modality: PSMA PET/CT | tracer: 68Ga | view: axial
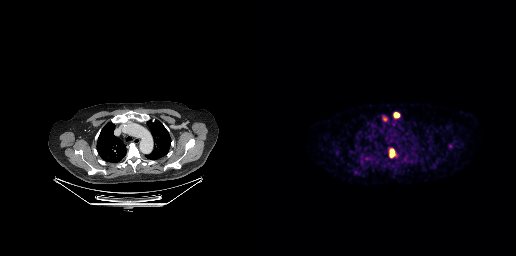
Coordinates are pixels of the whole 516×256 image, on the PET (right) panel. PSMA-avid tumor lesion bounding boxes (x0,y0,x1,y1): [390,149,394,157] [394,113,399,117]. Small PSMA-avid focus (2 to 4 PET voxels across) near (center x, center y): (385, 119).